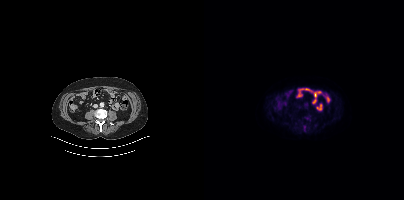
{"modality":"PSMA PET/CT","view":"axial","tracer":"18F","image_size":[404,200],"boxes_on":"pet_panel","coord_format":"x0,y0,x1,y1","lesion_bboxes":[[303,125,306,130]],"small_foci_centers":[[315,125]]}